- Paired axial CT (left) and PSMA PET (right), 18F-PSMA tracer
- acquired on Siemens Biograph mCT Flow 20
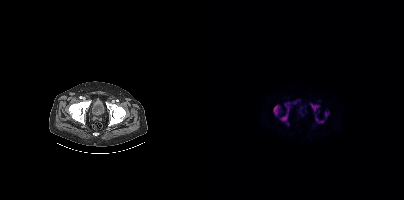
Findings: Coordinates are pixels of the whole 404×200 image, on the PET (right) panel. (showing 9 of 10 foci) PSMA-avid tumor lesion bounding boxes (x0,y0,x1,y1): [273,105,280,115], [311,104,319,111], [280,114,287,120], [315,117,323,123], [325,112,328,116], [293,100,297,104], [287,106,289,111]. Small PSMA-avid foci (2 to 4 PET voxels across) near (center x, center y): (285, 105), (288, 102).